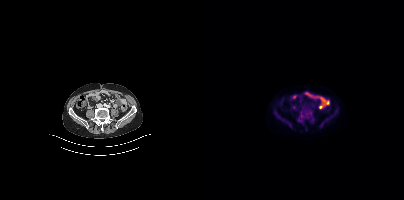
{"image_size":[404,200],"boxes_on":"pet_panel","coord_format":"x0,y0,x1,y1","psma_avid_lesions":false,"modality":"PSMA PET/CT","view":"axial","tracer":"[18F]PSMA-1007"}